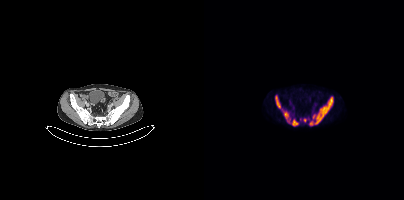
{"modality":"PSMA PET/CT","view":"axial","tracer":"18F-PSMA","image_size":[404,200],"boxes_on":"pet_panel","coord_format":"x0,y0,x1,y1","lesion_bboxes":[[309,96,333,125],[282,109,290,122],[275,95,280,108],[292,119,298,125],[303,118,306,122]]}